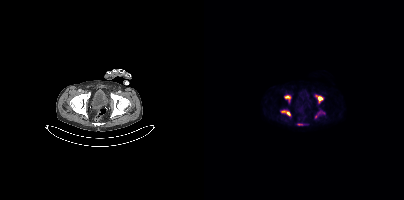
{"modality":"PSMA PET/CT","view":"axial","tracer":"18F","image_size":[404,200],"boxes_on":"pet_panel","coord_format":"x0,y0,x1,y1","lesion_bboxes":[[315,95,323,103],[280,109,290,115],[284,95,291,102],[315,112,320,118],[298,124,302,125]],"small_foci_centers":[[323,112]]}